modality: PSMA PET/CT | tracer: [18F]PSMA-1007 | view: axial
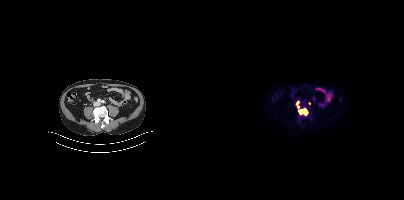
Coordinates are pixels of the whole 404×200 image, on the PET (right) panel. PSMA-avid tumor lesion bounding box (x0, y0)-(x1, y1): (299, 109)-(307, 114). Small PSMA-avid foci (2 to 4 PET voxels across) near (center x, center y): (297, 106); (297, 102).